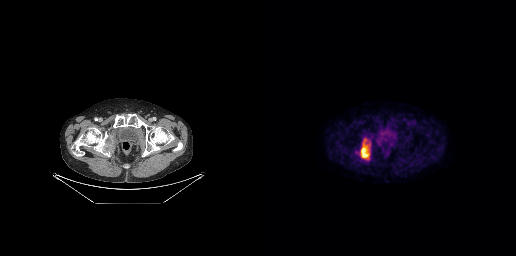
Left: CT. Right: PSMA PET, same axial level, 18F-PSMA tracer. Acquired on GE Discovery 690. PET matrix 256×256, 2.7 mm in-plane voxel size. Coordinates are pixels of the whole 516×256 image, on the PET (right) panel. PSMA-avid tumor lesion bounding box (x1, y1, x2, y2): x1=360 y1=138 x2=370 y2=159.